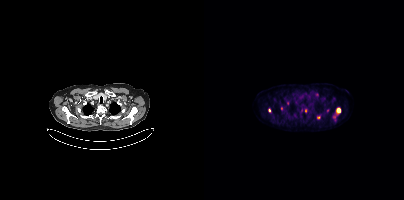
Two-panel axial: CT | PSMA PET, 18F-PSMA tracer.
Coordinates are pixels of the whole 404×200 image, on the PET (right) panel. PSMA-avid tumor lesion bounding boxes:
| # | x0 | y0 | x1 | y1 |
|---|---|---|---|---|
| 1 | 333 | 108 | 340 | 118 |
Small PSMA-avid foci (2 to 4 PET voxels across) near (center x, center y): (318, 117); (316, 94); (288, 102); (269, 110); (305, 110); (327, 110); (281, 108).